Paired axial CT (left) and PSMA PET (right), 18F-PSMA tracer. Acquired on Siemens Biograph mCT Flow 20. PET matrix 200×200, 4.1 mm in-plane voxel size.
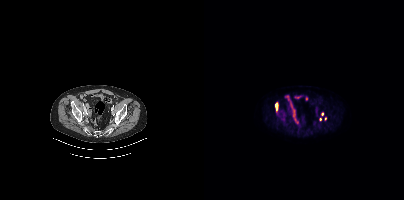
Coordinates are pixels of the whole 404×200 image, on the PET (right) panel. PSMA-avid tumor lesion bounding boxes (partial; 1 more focus not listed):
| # | x0 | y0 | x1 | y1 |
|---|---|---|---|---|
| 1 | 275 | 103 | 277 | 109 |
Small PSMA-avid foci (2 to 4 PET voxels across) near (center x, center y): (322, 114); (320, 119).